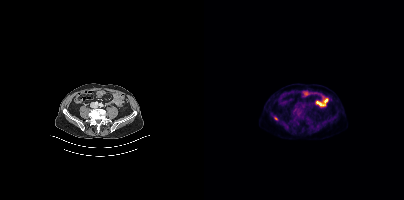
Coordinates are pixels of the whole 404×200 image, on the PET (right) panel. Small PSMA-avid focus (2 to 4 PET voxels across) near (center x, center y): (276, 118). Left: CT. Right: PSMA PET, same axial level, [18F]PSMA-1007 tracer.